modality: PSMA PET/CT | tracer: 18F-PSMA | view: axial | PET matrix: 200×200
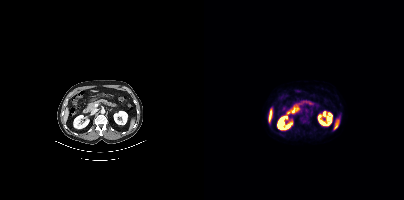
No PSMA-avid tumor lesions on this slice.